Paired axial CT (left) and PSMA PET (right), 18F tracer. Acquired on Siemens Biograph mCT Flow 20. Slice position z = -794 mm. PET matrix 200×200, 4.1 mm in-plane voxel size. Head region blanked for anonymization (face removed).
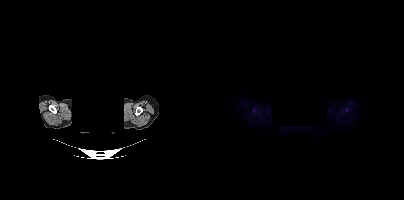
Coordinates are pixels of the whole 404×200 image, on the PET (right) panel. Small PSMA-avid focus (2 to 4 PET voxels across) near (center x, center y): (253, 110).